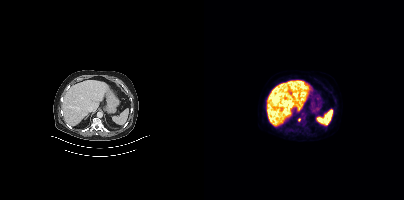
Coordinates are pixels of the whole 404×200 image, on the PET (right) panel. Small PSMA-avid focus (2 to 4 PET voxels across) near (center x, center y): (299, 119). Two-panel axial: CT | PSMA PET, 18F-PSMA tracer.